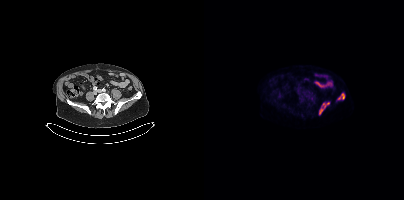
Coordinates are pixels of the whole 404×200 image, on the PET (right) panel. PSMA-avid tumor lesion bounding boxes:
| # | x0 | y0 | x1 | y1 |
|---|---|---|---|---|
| 1 | 319 | 102 | 329 | 114 |
| 2 | 337 | 93 | 344 | 99 |
Paired axial CT (left) and PSMA PET (right), [18F]PSMA-1007 tracer. Slice position z = -785 mm.